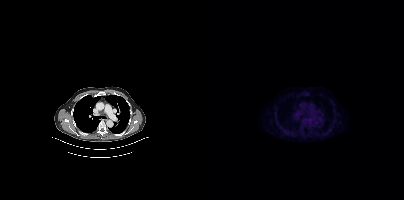
modality: PSMA PET/CT | tracer: 18F-PSMA | view: axial | PET matrix: 200×200
Negative for PSMA-avid disease on this slice.